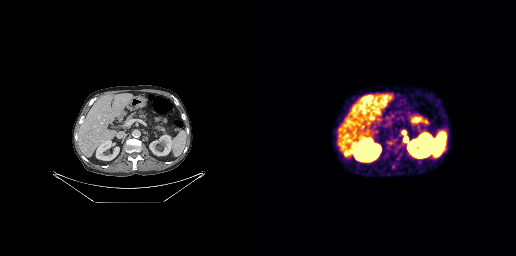
Two-panel axial: CT | PSMA PET, [68Ga]Ga-PSMA-11 tracer. Slice 127 of 263. PET matrix 256×256, 2.7 mm in-plane voxel size. Coordinates are pixels of the whole 516×256 image, on the PET (right) panel. Small PSMA-avid foci (2 to 4 PET voxels across) near (center x, center y): (403, 132) / (406, 139).